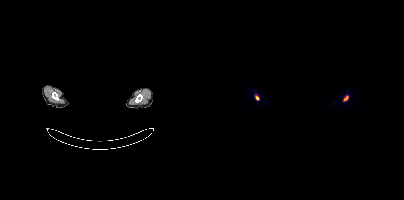
deidentification: facial region redacted | modality: PSMA PET/CT | tracer: [68Ga]Ga-PSMA-11 | view: axial
Coordinates are pixels of the whole 404×200 image, on the PET (right) panel. PSMA-avid tumor lesion bounding box (x1, y1, x2, y2): x1=344 y1=96 x2=348 y2=100. Small PSMA-avid focus (2 to 4 PET voxels across) near (center x, center y): (257, 97).